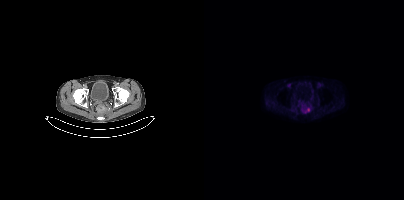
Findings: Coordinates are pixels of the whole 404×200 image, on the PET (right) panel. PSMA-avid tumor lesion bounding box (x0, y0)-(x1, y1): (302, 108)-(310, 113).
Technique: Paired axial CT (left) and PSMA PET (right), 18F tracer. slice 73 of 427. PET matrix 200×200, 4.1 mm in-plane voxel size.